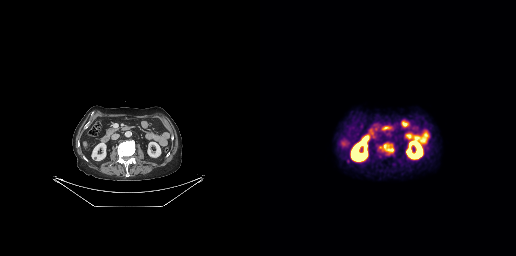
- Two-panel axial: CT | PSMA PET, 18F tracer
Findings: Coordinates are pixels of the whole 516×256 image, on the PET (right) panel. PSMA-avid tumor lesion bounding box (x0, y0)-(x1, y1): (379, 142)-(394, 154).